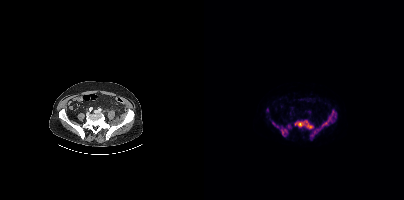
{"modality":"PSMA PET/CT","view":"axial","tracer":"18F","image_size":[404,200],"boxes_on":"pet_panel","coord_format":"x0,y0,x1,y1","lesion_bboxes":[[310,109,336,138],[294,120,313,128],[272,122,286,134]]}